- Paired axial CT (left) and PSMA PET (right), 68Ga-PSMA tracer
- acquired on Siemens Biograph mCT Flow 20
- slice 300 of 409
- PET matrix 200×200, 4.1 mm in-plane voxel size
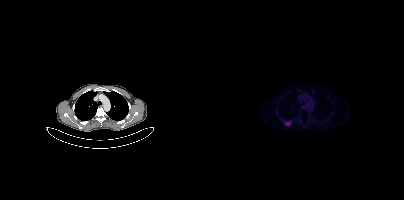
Findings: Coordinates are pixels of the whole 404×200 image, on the PET (right) panel. PSMA-avid tumor lesion bounding box (x0, y0)-(x1, y1): (285, 122)-(291, 125).